Left: CT. Right: PSMA PET, same axial level, [18F]PSMA-1007 tracer. Slice position z = -1225 mm.
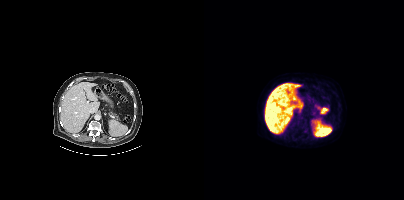
Negative for PSMA-avid disease on this slice.